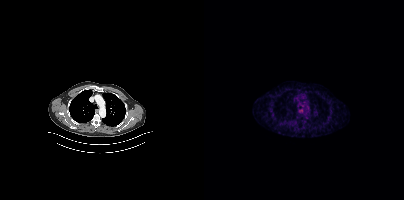
modality: PSMA PET/CT | tracer: 68Ga-PSMA | view: axial
This slice has no annotated PSMA-avid lesion.